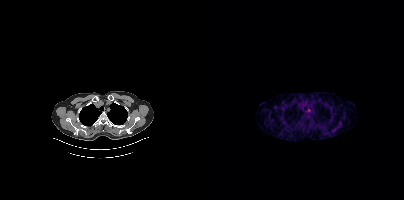
{"modality":"PSMA PET/CT","view":"axial","tracer":"68Ga","image_size":[404,200],"boxes_on":"pet_panel","coord_format":"x0,y0,x1,y1","psma_avid_lesions":false}